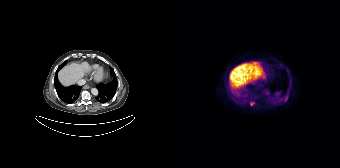
Two-panel axial: CT | PSMA PET, 18F-PSMA tracer. Acquired on Siemens Biograph 64-4R TruePoint. Slice 103 of 165. PET matrix 168×168, 4.1 mm in-plane voxel size. Only PSMA-avid lesion pieces thinner than 2 PET voxels on this slice (not listed).